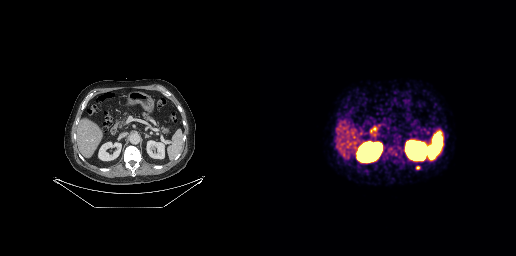
{"modality":"PSMA PET/CT","view":"axial","tracer":"[68Ga]Ga-PSMA-11","image_size":[516,256],"boxes_on":"pet_panel","coord_format":"x0,y0,x1,y1","lesion_bboxes":[],"small_foci_centers":[[417,167]]}